Two-panel axial: CT | PSMA PET, 18F-PSMA tracer.
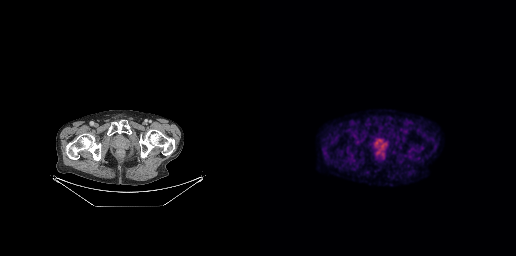
Negative for PSMA-avid disease on this slice.